Technique: Two-panel axial: CT | PSMA PET, 18F-PSMA tracer. slice 140 of 466.
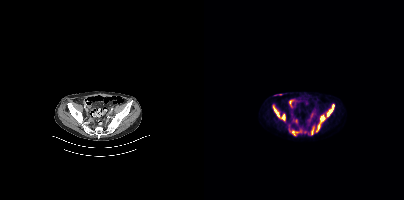
Findings: Coordinates are pixels of the whole 404×200 image, on the PET (right) panel. (showing 5 of 6 foci) PSMA-avid tumor lesion bounding boxes (x0, y0)-(x1, y1): (272, 104)-(285, 121); (327, 104)-(334, 116); (316, 115)-(325, 131); (292, 131)-(295, 135); (312, 129)-(313, 134).